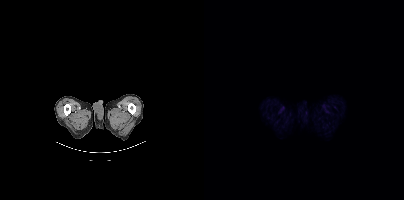
No PSMA-avid tumor lesions on this slice.